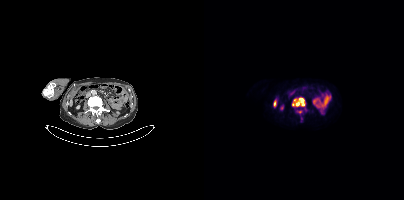
Coordinates are pixels of the whole 404×200 image, on the PET (right) panel. PSMA-avid tumor lesion bounding boxes:
| # | x0 | y0 | x1 | y1 |
|---|---|---|---|---|
| 1 | 292 | 98 | 306 | 110 |
| 2 | 296 | 110 | 302 | 113 |
Left: CT. Right: PSMA PET, same axial level, 18F-PSMA tracer.